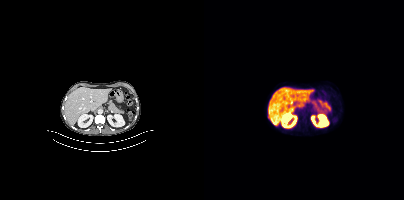
No PSMA-avid tumor lesions on this slice.